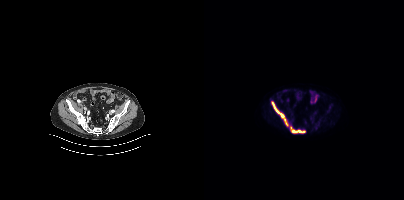
modality: PSMA PET/CT | tracer: 18F | view: axial | PET matrix: 200×200
Coordinates are pixels of the whole 404×200 image, on the PET (right) panel. (showing 2 of 3 foci) PSMA-avid tumor lesion bounding boxes (x0, y0)-(x1, y1): (272, 102)-(287, 125) | (292, 130)-(305, 132).